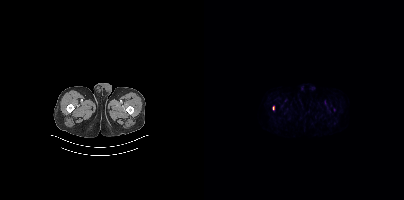
modality: PSMA PET/CT | tracer: [18F]PSMA-1007 | view: axial | PET matrix: 200×200
Coordinates are pixels of the whole 404×200 image, on the PET (right) panel. PSMA-avid tumor lesion bounding box (x0,y0,x1,y1): [272,106,274,110].